Two-panel axial: CT | PSMA PET, [68Ga]Ga-PSMA-11 tracer. Acquired on Siemens Biograph 64-4R TruePoint.
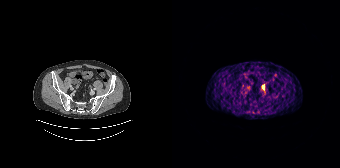
Coordinates are pixels of the whole 340×168 image, on the PET (right) panel. Small PSMA-avid focus (2 to 4 PET voxels across) near (center x, center y): (263, 86).